Paired axial CT (left) and PSMA PET (right), [18F]PSMA-1007 tracer. Slice 113 of 433.
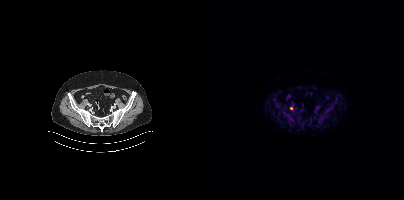
Coordinates are pixels of the whole 404×200 image, on the PET (right) panel. Small PSMA-avid focus (2 to 4 PET voxels across) near (center x, center y): (291, 108).